Technique: Paired axial CT (left) and PSMA PET (right), 18F tracer. slice 208 of 299.
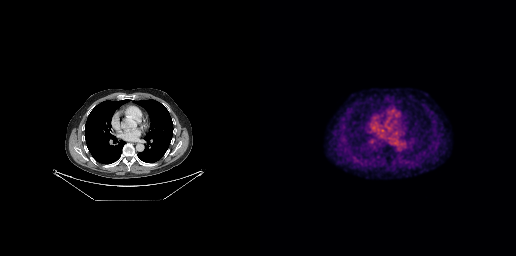
Findings: No tumor lesions annotated on this slice.